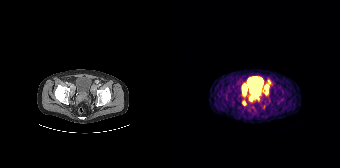
modality: PSMA PET/CT | tracer: 68Ga | view: axial
Coordinates are pixels of the whole 340×168 image, on the PET (right) panel. PSMA-avid tumor lesion bounding boxes (x0, y0)-(x1, y1): (242, 84)-(247, 96) | (250, 95)-(257, 100) | (266, 85)-(268, 89). Small PSMA-avid focus (2 to 4 PET voxels across) near (center x, center y): (244, 102).